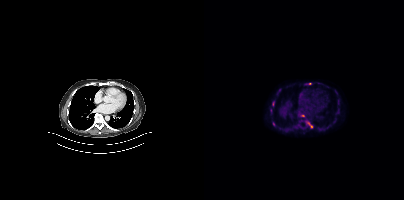
modality: PSMA PET/CT | tracer: [18F]PSMA-1007 | view: axial
Coordinates are pixels of the whole 404×200 image, on the PET (right) panel. (showing 4 of 7 foci) PSMA-avid tumor lesion bounding box (x1, y1, x2, y2): x1=306 y1=121 x2=310 y2=125. Small PSMA-avid foci (2 to 4 PET voxels across) near (center x, center y): (273, 123) | (309, 83) | (311, 126).